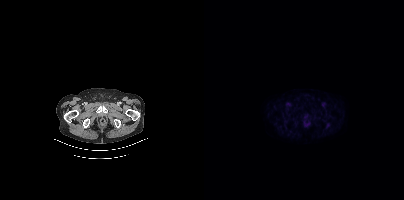
{"modality":"PSMA PET/CT","view":"axial","tracer":"18F","image_size":[404,200],"boxes_on":"pet_panel","coord_format":"x0,y0,x1,y1","psma_avid_lesions":false}